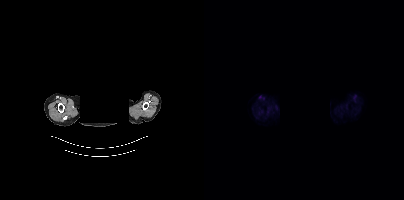
No tumor lesions annotated on this slice.
deidentification: facial region redacted | modality: PSMA PET/CT | tracer: 18F | view: axial